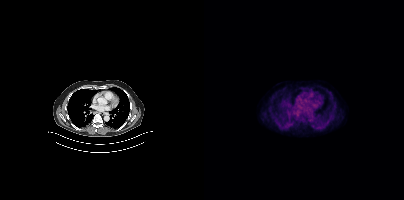
Left: CT. Right: PSMA PET, same axial level, [18F]PSMA-1007 tracer. Slice position z = -484 mm. Coordinates are pixels of the whole 404×200 image, on the PET (right) panel. Small PSMA-avid focus (2 to 4 PET voxels across) near (center x, center y): (292, 125).